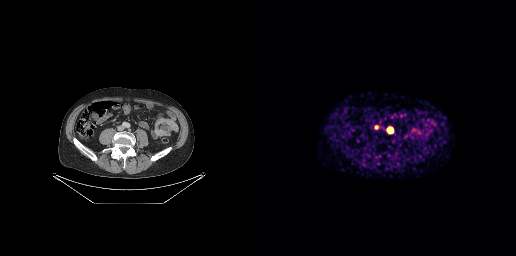
{"modality":"PSMA PET/CT","view":"axial","tracer":"[68Ga]Ga-PSMA-11","image_size":[516,256],"boxes_on":"pet_panel","coord_format":"x0,y0,x1,y1","lesion_bboxes":[[374,125,378,129],[388,128,392,132]]}